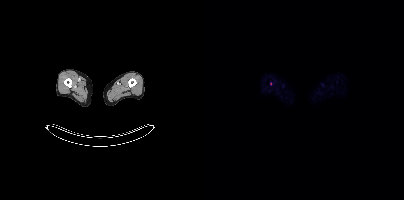
modality: PSMA PET/CT | tracer: 18F | view: axial | PET matrix: 200×200
Only PSMA-avid lesion pieces thinner than 2 PET voxels on this slice (not listed).